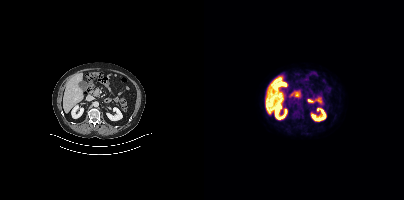
modality: PSMA PET/CT | tracer: [18F]PSMA-1007 | view: axial | PET matrix: 200×200
No tumor lesions annotated on this slice.